The face region was removed for patient privacy by blanking a rectangle over the head.
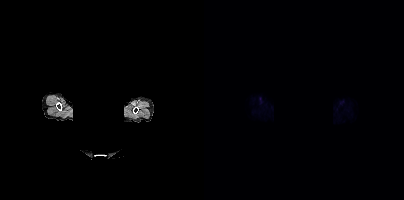
Negative for PSMA-avid disease on this slice.